Two-panel axial: CT | PSMA PET, 68Ga tracer. Acquired on Siemens Biograph mCT Flow 20.
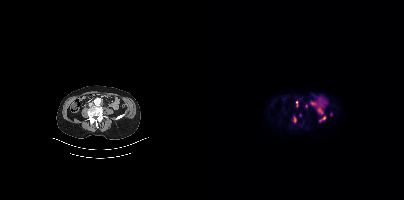
Coordinates are pixels of the whole 404×200 image, on the PET (right) panel. (showing 4 of 6 foci) PSMA-avid tumor lesion bounding box (x1, y1, x2, y2): x1=294 y1=117 x2=296 y2=122. Small PSMA-avid foci (2 to 4 PET voxels across) near (center x, center y): (323, 117) / (306, 106) / (296, 102).